modality: PSMA PET/CT | tracer: 18F | view: axial | PET matrix: 200×200
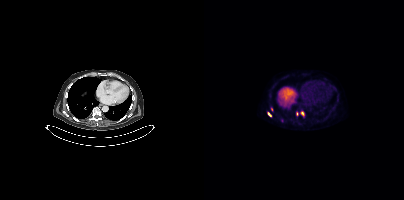
Coordinates are pixels of the whole 404×200 image, on the PET (right) panel. (showing 3 of 4 foci) PSMA-avid tumor lesion bounding boxes (x0, y0)-(x1, y1): (268, 112)-(271, 116) / (271, 107)-(273, 111). Small PSMA-avid focus (2 to 4 PET voxels across) near (center x, center y): (302, 113).